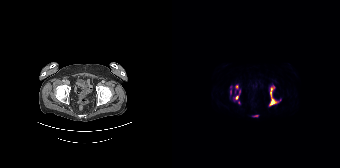
Coordinates are pixels of the whole 340×168 image, on the PET (right) panel. (showing 7 of 9 foci) PSMA-avid tumor lesion bounding boxes (x1, y1, x2, y2): x1=269 y1=85 x2=278 y2=106 / x1=234 y1=90 x2=240 y2=99 / x1=235 y1=85 x2=238 y2=89 / x1=254 y1=115 x2=258 y2=116. Small PSMA-avid foci (2 to 4 PET voxels across) near (center x, center y): (230, 91) / (239, 102) / (230, 86).
modality: PSMA PET/CT | tracer: 18F | view: axial | PET matrix: 168×168